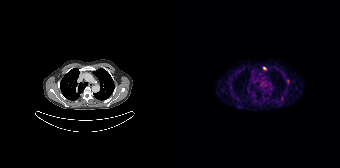
Coordinates are pixels of the whole 340×168 image, on the PET (right) panel. Small PSMA-avid foci (2 to 4 PET voxels across) near (center x, center y): (264, 67) | (288, 80).